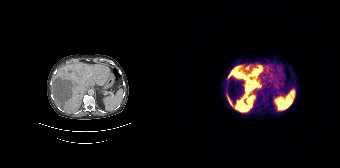
Paired axial CT (left) and PSMA PET (right), 68Ga tracer. Acquired on Siemens Biograph 64-4R TruePoint. PET matrix 168×168, 4.1 mm in-plane voxel size.
Coordinates are pixels of the whole 340×168 image, on the PET (right) panel. PSMA-avid tumor lesion bounding boxes:
| # | x0 | y0 | x1 | y1 |
|---|---|---|---|---|
| 1 | 228 | 65 | 261 | 93 |
| 2 | 235 | 94 | 255 | 112 |
| 3 | 227 | 96 | 232 | 105 |
| 4 | 247 | 65 | 249 | 69 |